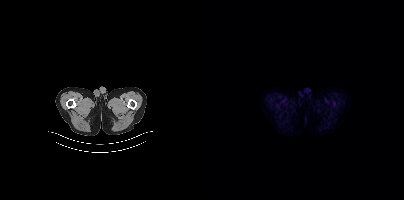
{"modality":"PSMA PET/CT","view":"axial","tracer":"18F","image_size":[404,200],"boxes_on":"pet_panel","coord_format":"x0,y0,x1,y1","psma_avid_lesions":false}